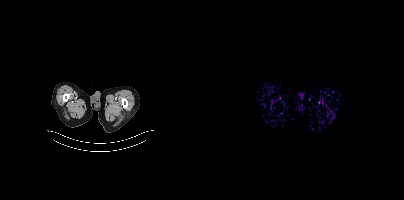
Technique: Paired axial CT (left) and PSMA PET (right), 68Ga tracer. slice position z = -1610 mm. PET matrix 200×200, 4.1 mm in-plane voxel size.
Findings: This slice has no annotated PSMA-avid lesion.